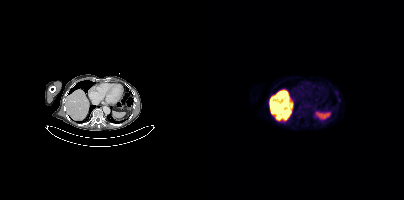
Left: CT. Right: PSMA PET, same axial level, [18F]PSMA-1007 tracer. Acquired on Siemens Biograph mCT Flow 20. PET matrix 200×200, 4.1 mm in-plane voxel size. Coordinates are pixels of the whole 404×200 image, on the PET (right) panel. Small PSMA-avid focus (2 to 4 PET voxels across) near (center x, center y): (336, 92).